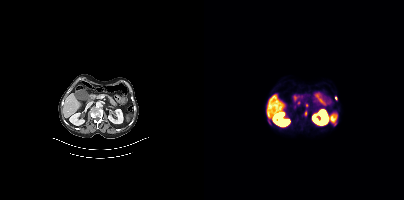
Paired axial CT (left) and PSMA PET (right), 68Ga-PSMA tracer. Acquired on Siemens Biograph mCT Flow 20. PET matrix 200×200, 4.1 mm in-plane voxel size.
Coordinates are pixels of the whole 404×200 image, on the PET (right) panel. PSMA-avid tumor lesion bounding boxes:
| # | x0 | y0 | x1 | y1 |
|---|---|---|---|---|
| 1 | 268 | 118 | 270 | 123 |
Small PSMA-avid foci (2 to 4 PET voxels across) near (center x, center y): (306, 113); (335, 98); (334, 124).